Paired axial CT (left) and PSMA PET (right), 18F tracer. Slice position z = -890 mm.
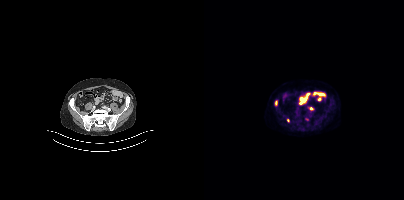
Coordinates are pixels of the whole 404×200 image, on the PET (right) panel. PSMA-avid tumor lesion bounding boxes:
| # | x0 | y0 | x1 | y1 |
|---|---|---|---|---|
| 1 | 275 | 100 | 277 | 105 |
Small PSMA-avid foci (2 to 4 PET voxels across) near (center x, center y): (306, 119); (311, 108); (288, 120).